modality: PSMA PET/CT | tracer: 18F | view: axial | PET matrix: 168×168
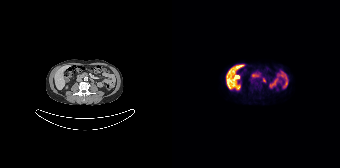
No tumor lesions annotated on this slice.